Technique: Two-panel axial: CT | PSMA PET, [18F]PSMA-1007 tracer. slice 46 of 442. PET matrix 200×200, 4.1 mm in-plane voxel size.
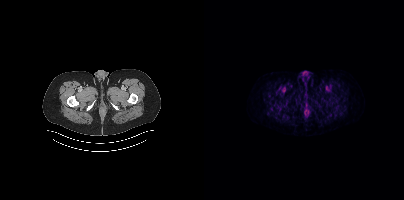
Findings: No tumor lesions annotated on this slice.